- Paired axial CT (left) and PSMA PET (right), 18F tracer
- acquired on GE Discovery 690
- slice 127 of 263
- PET matrix 256×256, 2.7 mm in-plane voxel size
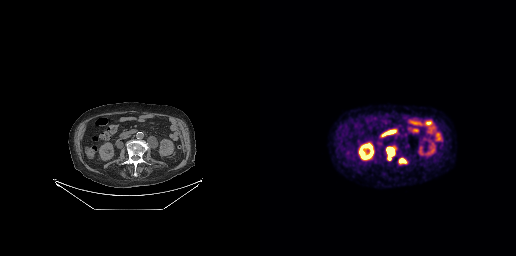
Findings: Coordinates are pixels of the whole 516×256 image, on the PET (right) panel. PSMA-avid tumor lesion bounding boxes (x1, y1, x2, y2): x1=386 y1=146 x2=395 y2=160 | x1=398 y1=158 x2=406 y2=163.